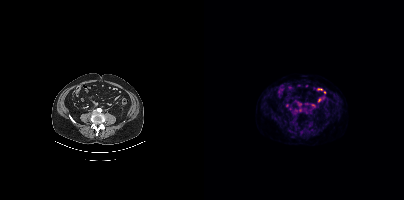
Two-panel axial: CT | PSMA PET, [18F]PSMA-1007 tracer. Acquired on Siemens Biograph mCT Flow 20. Slice 168 of 448. PET matrix 200×200, 4.1 mm in-plane voxel size. Negative for PSMA-avid disease on this slice.